Left: CT. Right: PSMA PET, same axial level, [68Ga]Ga-PSMA-11 tracer. Acquired on GE Discovery 690.
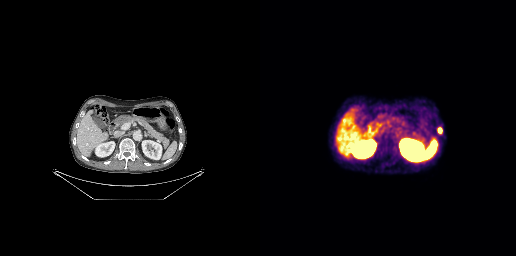
Coordinates are pixels of the whole 516×256 image, on the PET (right) panel. PSMA-avid tumor lesion bounding boxes:
| # | x0 | y0 | x1 | y1 |
|---|---|---|---|---|
| 1 | 438 | 128 | 441 | 132 |